- Paired axial CT (left) and PSMA PET (right), [18F]PSMA-1007 tracer
- slice 300 of 431
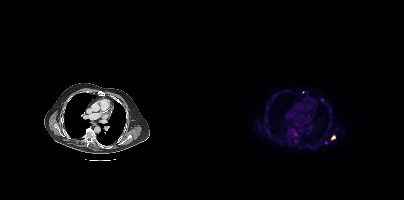
Findings: Coordinates are pixels of the whole 404×200 image, on the PET (right) panel. (showing 1 of 3 foci) Small PSMA-avid focus (2 to 4 PET voxels across) near (center x, center y): (333, 137).